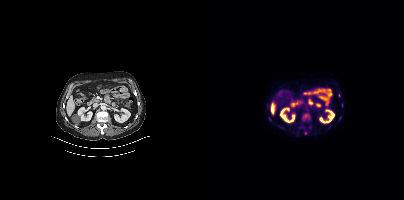
Coordinates are pixels of the whole 404×200 image, on the PET (right) panel. (showing 5 of 6 foci) PSMA-avid tumor lesion bounding box (x0,y0,x1,y1): [303,114,308,118]. Small PSMA-avid foci (2 to 4 PET voxels across) near (center x, center y): (281, 127); (270, 120); (305, 133); (339, 95).